Two-panel axial: CT | PSMA PET, 18F-PSMA tracer. Slice position z = -595 mm. PET matrix 200×200, 4.1 mm in-plane voxel size.
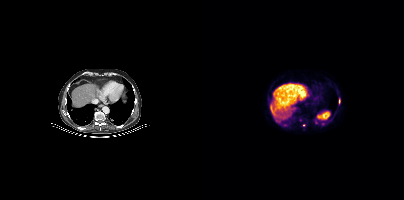
Coordinates are pixels of the whole 404×200 image, on the PET (right) panel. PSMA-avid tumor lesion bounding boxes (partial; 1 more focus not listed):
| # | x0 | y0 | x1 | y1 |
|---|---|---|---|---|
| 1 | 339 | 99 | 340 | 103 |
Small PSMA-avid focus (2 to 4 PET voxels across) near (center x, center y): (279, 121).